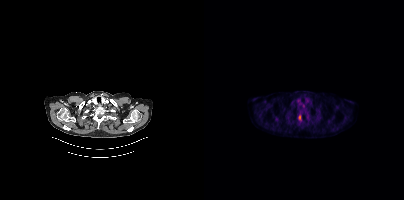
Coordinates are pixels of the whole 404×200 image, on the PET (right) panel. PSMA-avid tumor lesion bounding box (x1, y1, x2, y2): x1=298 y1=114 x2=301 y2=118.